Technique: Left: CT. Right: PSMA PET, same axial level, [18F]PSMA-1007 tracer. slice 421 of 454.
Note: An anonymization step blacked out a rectangle over the head in this scan.
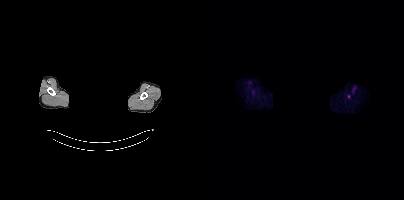
Findings: Coordinates are pixels of the whole 404×200 image, on the PET (right) panel. Small PSMA-avid focus (2 to 4 PET voxels across) near (center x, center y): (349, 96).